Paired axial CT (left) and PSMA PET (right), 18F-PSMA tracer. Acquired on Siemens Biograph mCT Flow 20. Slice 342 of 417. PET matrix 200×200, 4.1 mm in-plane voxel size.
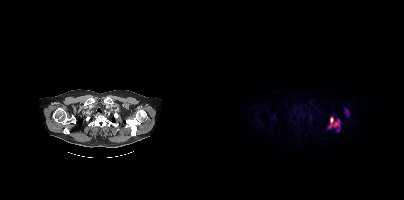
Coordinates are pixels of the whole 404×200 image, on the PET (right) panel. PSMA-avid tumor lesion bounding boxes:
| # | x0 | y0 | x1 | y1 |
|---|---|---|---|---|
| 1 | 328 | 117 | 340 | 131 |